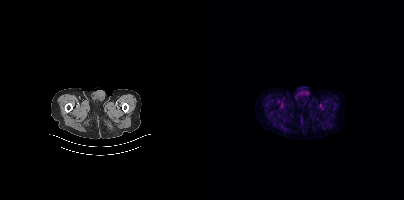
No PSMA-avid tumor lesions on this slice.